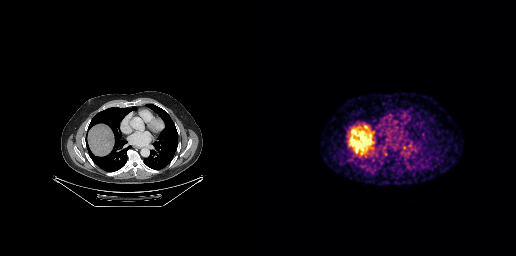
Findings: No PSMA-avid tumor lesions on this slice.
Technique: Paired axial CT (left) and PSMA PET (right), 68Ga tracer. PET matrix 256×256, 2.7 mm in-plane voxel size.